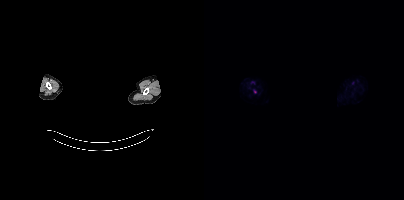
Only PSMA-avid lesion pieces thinner than 2 PET voxels on this slice (not listed). A rectangle over the head was blacked out to remove identifiable facial features. Two-panel axial: CT | PSMA PET, 18F-PSMA tracer.